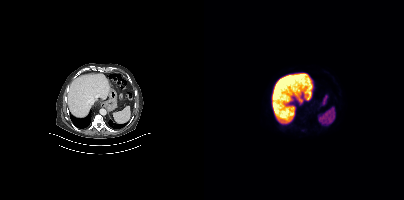
{"modality":"PSMA PET/CT","view":"axial","tracer":"[18F]PSMA-1007","image_size":[404,200],"boxes_on":"pet_panel","coord_format":"x0,y0,x1,y1","psma_avid_lesions":false}